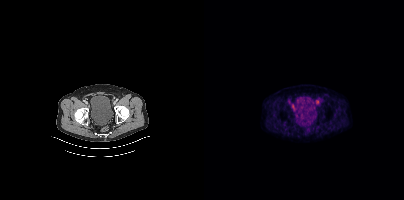
Paired axial CT (left) and PSMA PET (right), [18F]PSMA-1007 tracer. Slice position z = -764 mm. PET matrix 200×200, 4.1 mm in-plane voxel size. Coordinates are pixels of the whole 404×200 image, on the PET (right) panel. PSMA-avid tumor lesion bounding box (x0,y0,x1,y1): [316,100,319,104].